- Two-panel axial: CT | PSMA PET, 68Ga tracer
- slice 71 of 195
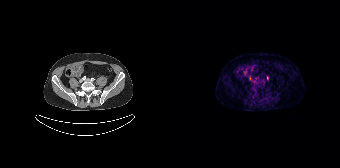
Findings: Only PSMA-avid lesion pieces thinner than 2 PET voxels on this slice (not listed).